modality: PSMA PET/CT | tracer: 68Ga | view: axial
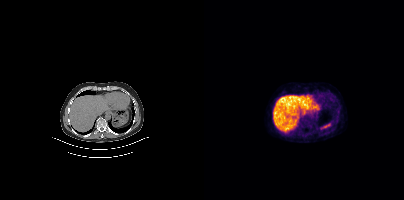
Negative for PSMA-avid disease on this slice.